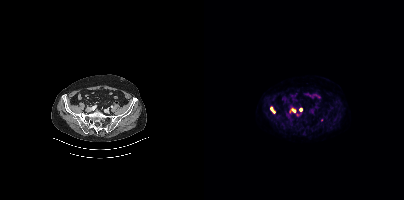
- Left: CT. Right: PSMA PET, same axial level, 18F-PSMA tracer
- acquired on Siemens Biograph mCT Flow 20
- slice 115 of 452
Findings: Coordinates are pixels of the whole 404×200 image, on the PET (right) panel. PSMA-avid tumor lesion bounding boxes (x0,y0,x1,y1): [271,107,274,112], [291,108,295,111]. Small PSMA-avid focus (2 to 4 PET voxels across) near (center x, center y): (300, 109).